Paired axial CT (left) and PSMA PET (right), [68Ga]Ga-PSMA-11 tracer. Acquired on Siemens Biograph 64-4R TruePoint.
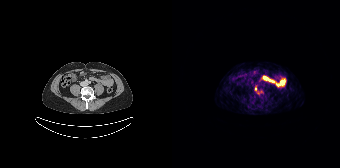
Coordinates are pixels of the whole 340×168 image, on the PET (right) panel. (showing 1 of 2 foci) Small PSMA-avid focus (2 to 4 PET voxels across) near (center x, center y): (255, 89).